Technique: Left: CT. Right: PSMA PET, same axial level, 18F-PSMA tracer.
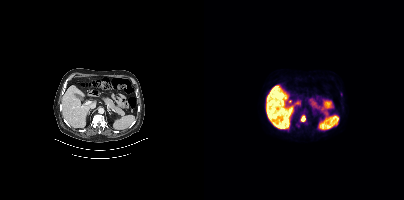
Findings: Coordinates are pixels of the whole 404×200 image, on the PET (right) panel. PSMA-avid tumor lesion bounding box (x0,y0,x1,y1): [301,115,305,121]. Small PSMA-avid focus (2 to 4 PET voxels across) near (center x, center y): (341, 94).